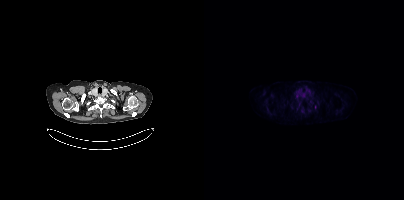
Technique: Paired axial CT (left) and PSMA PET (right), 18F tracer. acquired on Siemens Biograph mCT Flow 20.
Findings: Only PSMA-avid lesion pieces thinner than 2 PET voxels on this slice (not listed).